Two-panel axial: CT | PSMA PET, [68Ga]Ga-PSMA-11 tracer. Slice 329 of 419.
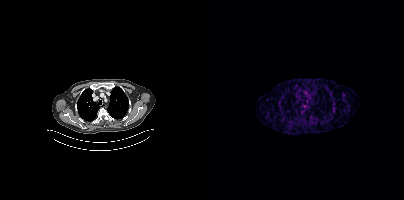
Negative for PSMA-avid disease on this slice.